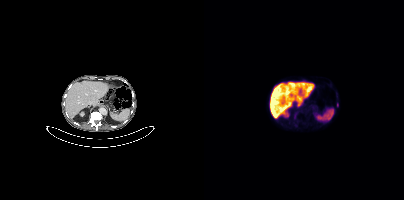
{"modality":"PSMA PET/CT","view":"axial","tracer":"18F-PSMA","image_size":[404,200],"boxes_on":"pet_panel","coord_format":"x0,y0,x1,y1","lesion_bboxes":[],"small_foci_centers":[[337,104]]}